Technique: Two-panel axial: CT | PSMA PET, 18F tracer. slice 86 of 401.
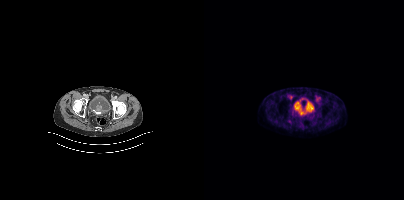
Findings: Coordinates are pixels of the whole 404×200 image, on the PET (right) panel. PSMA-avid tumor lesion bounding box (x1, y1, x2, y2): x1=299 y1=106 x2=308 y2=114.